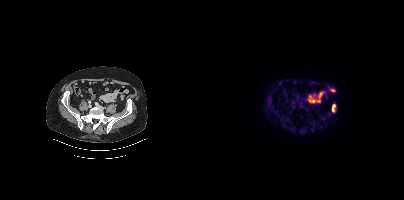
Left: CT. Right: PSMA PET, same axial level, 18F tracer.
Coordinates are pixels of the whole 404×200 image, on the PET (right) panel. PSMA-avid tumor lesion bounding boxes:
| # | x0 | y0 | x1 | y1 |
|---|---|---|---|---|
| 1 | 332 | 104 | 335 | 112 |